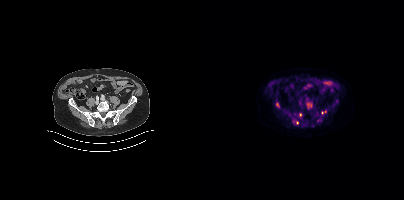
Coordinates are pixels of the whole 404×200 image, on the PET (right) panel. PSMA-avid tumor lesion bounding boxes (x1, y1, x2, y2): x1=307 y1=103 x2=311 y2=106 / x1=321 y1=111 x2=326 y2=114. Small PSMA-avid foci (2 to 4 PET voxels across) near (center x, center y): (277, 104) / (318, 120) / (297, 122) / (300, 114).
modality: PSMA PET/CT | tracer: [18F]PSMA-1007 | view: axial